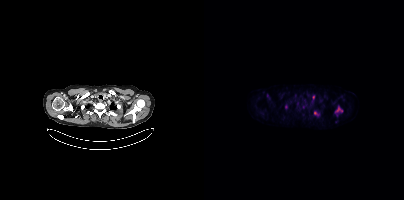
Coordinates are pixels of the whole 404×200 image, on the PET (right) panel. PSMA-avid tumor lesion bounding boxes (x0, y0)-(x1, y1): (335, 106)-(342, 112) | (314, 111)-(318, 115). Small PSMA-avid foci (2 to 4 PET voxels across) near (center x, center y): (286, 106) | (313, 97). Left: CT. Right: PSMA PET, same axial level, 18F tracer. Acquired on Siemens Biograph mCT Flow 20. Slice 357 of 429. PET matrix 200×200, 4.1 mm in-plane voxel size.